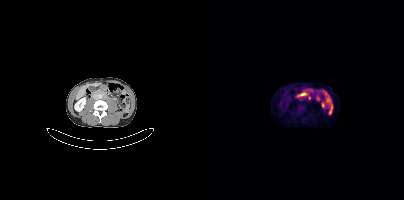
{"modality":"PSMA PET/CT","view":"axial","tracer":"[18F]PSMA-1007","image_size":[404,200],"boxes_on":"pet_panel","coord_format":"x0,y0,x1,y1","lesion_bboxes":[[298,105,303,109]]}